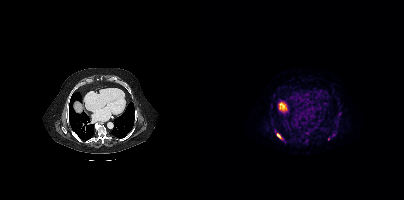
Coordinates are pixels of the whole 404×200 image, on the PET (right) panel. PSMA-avid tumor lesion bounding box (x1, y1, x2, y2): x1=276 y1=133 x2=282 y2=139. Small PSMA-avid focus (2 to 4 PET voxels across) near (center x, center y): (328, 138).
modality: PSMA PET/CT | tracer: 68Ga | view: axial